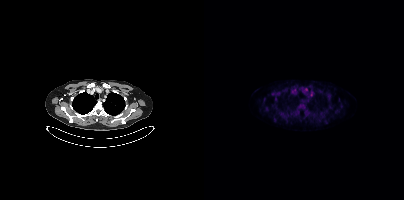
- Paired axial CT (left) and PSMA PET (right), 18F-PSMA tracer
- slice 340 of 431
- PET matrix 200×200, 4.1 mm in-plane voxel size
Findings: Coordinates are pixels of the whole 404×200 image, on the PET (right) panel. (showing 1 of 5 foci) Small PSMA-avid focus (2 to 4 PET voxels across) near (center x, center y): (294, 90).